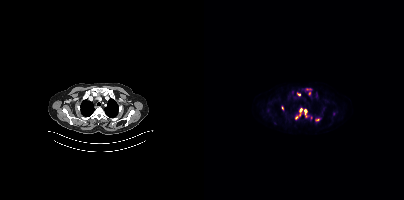
Coordinates are pixels of the whole 404×200 image, on the PET (right) panel. (showing 6 of 7 foci) PSMA-avid tumor lesion bounding boxes (x0, y0)-(x1, y1): (304, 109)-(312, 119) / (295, 108)-(302, 119) / (315, 118)-(320, 121). Small PSMA-avid foci (2 to 4 PET voxels across) near (center x, center y): (298, 94) / (282, 107) / (309, 93).